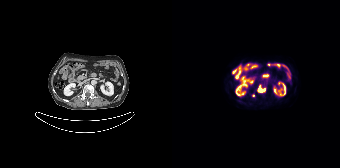
Coordinates are pixels of the whole 340×168 image, on the PET (right) panel. PSMA-avid tumor lesion bounding box (x0, y0)-(x1, y1): (258, 87)-(264, 92). Small PSMA-avid focus (2 to 4 PET voxels across) near (center x, center y): (253, 95).